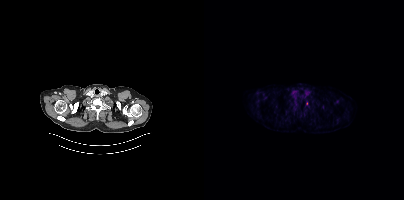
Only PSMA-avid lesion pieces thinner than 2 PET voxels on this slice (not listed).
modality: PSMA PET/CT | tracer: 18F-PSMA | view: axial